Two-panel axial: CT | PSMA PET, 18F-PSMA tracer. Slice 120 of 403.
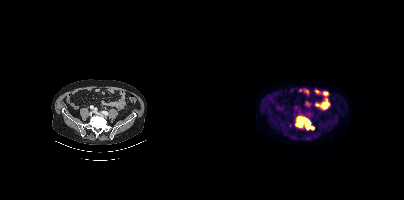
Coordinates are pixels of the whole 404×200 image, on the PET (right) panel. PSMA-avid tumor lesion bounding box (x0, y0)-(x1, y1): (295, 116)-(314, 129).